The head region is masked for de-identification.
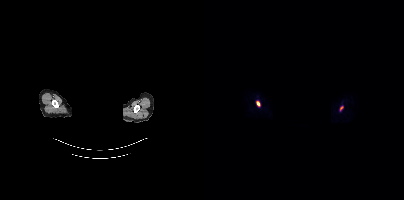
Coordinates are pixels of the whole 404×200 image, on the PET (right) panel. PSMA-avid tumor lesion bounding box (x1, y1, x2, y2): x1=257 y1=101 x2=259 y2=105. Small PSMA-avid focus (2 to 4 PET voxels across) near (center x, center y): (341, 108).